Paired axial CT (left) and PSMA PET (right), [68Ga]Ga-PSMA-11 tracer.
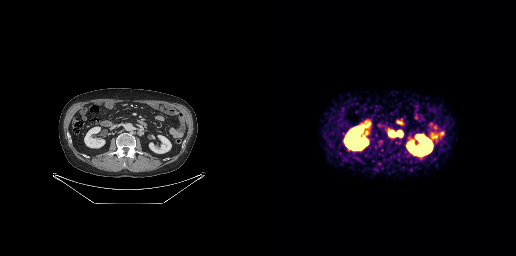
Coordinates are pixels of the whole 516×256 image, on the PET (right) panel. PSMA-avid tumor lesion bounding boxes:
| # | x0 | y0 | x1 | y1 |
|---|---|---|---|---|
| 1 | 389 | 131 | 394 | 135 |
| 2 | 397 | 132 | 401 | 135 |